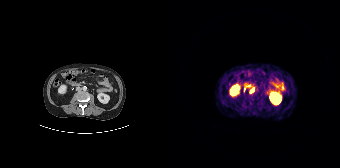
Findings: Coordinates are pixels of the whole 340×168 image, on the PET (right) panel. (showing 1 of 2 foci) PSMA-avid tumor lesion bounding box (x1, y1, x2, y2): x1=250 y1=88 x2=254 y2=93.
Technique: Left: CT. Right: PSMA PET, same axial level, [68Ga]Ga-PSMA-11 tracer. acquired on Siemens Biograph 64-4R TruePoint. slice 81 of 195.